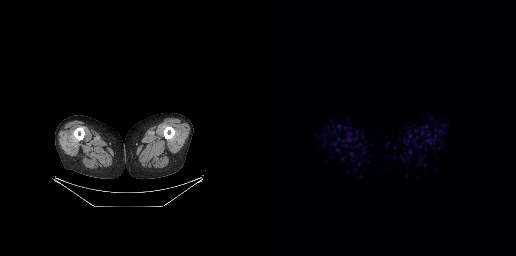
{"modality":"PSMA PET/CT","view":"axial","tracer":"18F","image_size":[516,256],"boxes_on":"pet_panel","coord_format":"x0,y0,x1,y1","psma_avid_lesions":false}